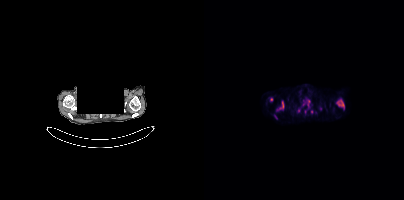
A rectangular block over the head has been blanked out for de-identification.
Coordinates are pixels of the whole 404×200 image, on the PET (right) panel. (showing 6 of 10 foci) PSMA-avid tumor lesion bounding boxes (x0, y0)-(x1, y1): (336, 99)-(344, 108) / (277, 101)-(284, 110). Small PSMA-avid foci (2 to 4 PET voxels across) near (center x, center y): (307, 100) / (271, 99) / (320, 108) / (311, 111).